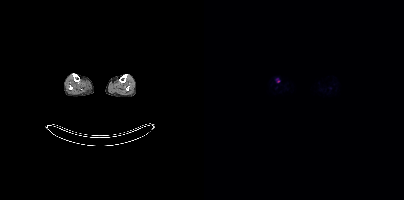
Findings: Coordinates are pixels of the whole 404×200 image, on the PET (right) panel. Small PSMA-avid focus (2 to 4 PET voxels across) near (center x, center y): (278, 80).
Technique: Paired axial CT (left) and PSMA PET (right), 18F-PSMA tracer. slice 198 of 963. PET matrix 200×200, 4.1 mm in-plane voxel size.